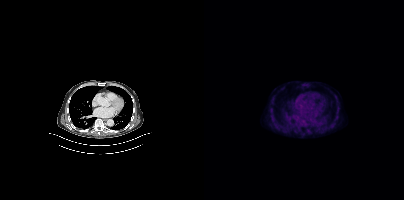
Findings: This slice has no annotated PSMA-avid lesion.
Technique: Paired axial CT (left) and PSMA PET (right), 18F-PSMA tracer. acquired on Siemens Biograph mCT Flow 20. slice 274 of 429. PET matrix 200×200, 4.1 mm in-plane voxel size.